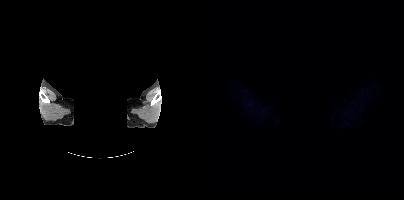
No PSMA-avid tumor lesions on this slice. Left: CT. Right: PSMA PET, same axial level, [18F]PSMA-1007 tracer. Slice 373 of 417. An anonymization step blacked out a rectangle over the head in this scan.